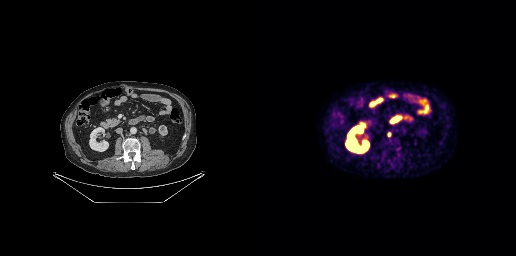
modality: PSMA PET/CT | tracer: 18F-PSMA | view: axial | PET matrix: 256×256
Coordinates are pixels of the whole 516×256 image, on the PET (right) panel. PSMA-avid tumor lesion bounding box (x0, y0)-(x1, y1): (387, 132)-(391, 136).